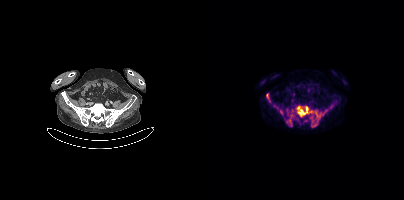
Findings: Coordinates are pixels of the whole 404×200 image, on the PET (right) panel. (showing 7 of 9 foci) PSMA-avid tumor lesion bounding boxes (x0, y0)-(x1, y1): (297, 106)-(312, 117) | (310, 113)-(323, 127) | (285, 114)-(294, 126) | (266, 93)-(268, 98). Small PSMA-avid foci (2 to 4 PET voxels across) near (center x, center y): (305, 120) | (269, 101) | (274, 105).
Technique: Two-panel axial: CT | PSMA PET, 18F tracer. PET matrix 200×200, 4.1 mm in-plane voxel size.